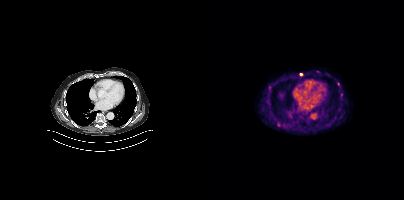
Findings: Coordinates are pixels of the whole 404×200 image, on the PET (right) panel. (showing 3 of 4 foci) Small PSMA-avid foci (2 to 4 PET voxels across) near (center x, center y): (338, 83); (301, 74); (278, 124).
- Two-panel axial: CT | PSMA PET, 18F-PSMA tracer
- acquired on Siemens Biograph mCT Flow 20